Two-panel axial: CT | PSMA PET, 18F-PSMA tracer. Slice position z = -1096 mm. PET matrix 200×200, 4.1 mm in-plane voxel size.
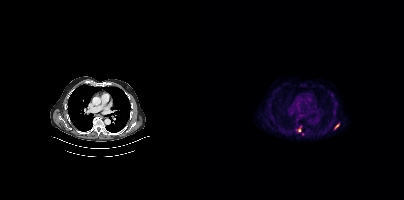
Coordinates are pixels of the whole 404×200 image, on the PET (right) panel. PSMA-avid tumor lesion bounding box (x1, y1, x2, y2): x1=335 y1=124 x2=338 y2=128. Small PSMA-avid focus (2 to 4 PET voxels across) near (center x, center y): (299, 130).